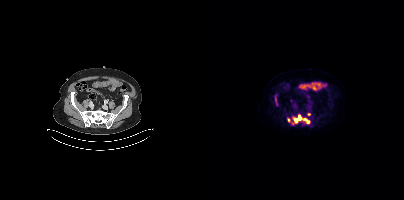
Technique: Left: CT. Right: PSMA PET, same axial level, 18F tracer. acquired on Siemens Biograph mCT Flow 20. slice 113 of 389.
Findings: Coordinates are pixels of the whole 404×200 image, on the PET (right) panel. PSMA-avid tumor lesion bounding boxes (x0,y0,x1,y1): [292,114,310,124] [287,118,290,122]. Small PSMA-avid focus (2 to 4 PET voxels across) near (center x, center y): (308, 114).